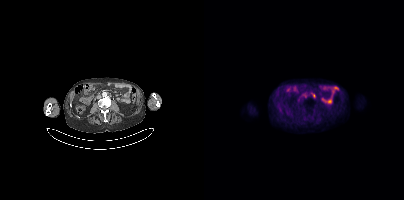
Coordinates are pixels of the whole 404×200 image, on the PET (right) panel. Small PSMA-avid focus (2 to 4 PET voxels across) near (center x, center y): (313, 95). Left: CT. Right: PSMA PET, same axial level, 18F tracer.